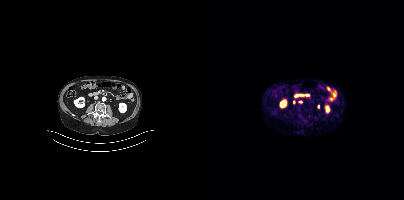
Coordinates are pixels of the whole 404×200 image, on the PET (right) panel. Small PSMA-avid focus (2 to 4 PET voxels across) near (center x, center y): (300, 101).